Left: CT. Right: PSMA PET, same axial level, 18F-PSMA tracer. Acquired on GE Discovery 690. Slice position z = -210 mm.
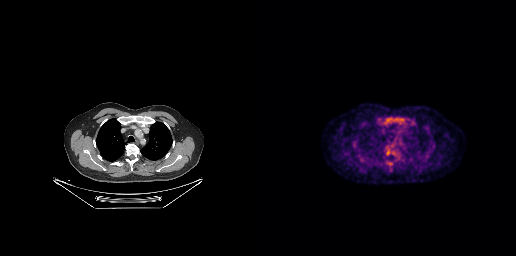
This slice has no annotated PSMA-avid lesion.